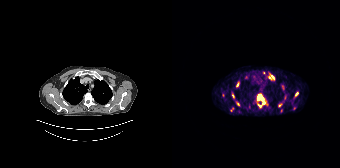
Coordinates are pixels of the whole 340×168 image, on the PET (right) panel. (showing 8 of 15 foci) PSMA-avid tumor lesion bounding boxes (x1, y1, x2, y2): x1=257 y1=94 x2=265 y2=104 / x1=269 y1=74 x2=274 y2=79 / x1=236 y1=82 x2=239 y2=86. Small PSMA-avid foci (2 to 4 PET voxels across) near (center x, center y): (296, 93) / (279, 105) / (233, 95) / (238, 103) / (259, 105).
modality: PSMA PET/CT | tracer: [68Ga]Ga-PSMA-11 | view: axial | PET matrix: 168×168